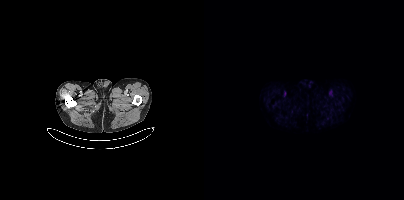
Negative for PSMA-avid disease on this slice.